Two-panel axial: CT | PSMA PET, [18F]PSMA-1007 tracer. Acquired on GE Discovery 690. PET matrix 256×256, 2.7 mm in-plane voxel size.
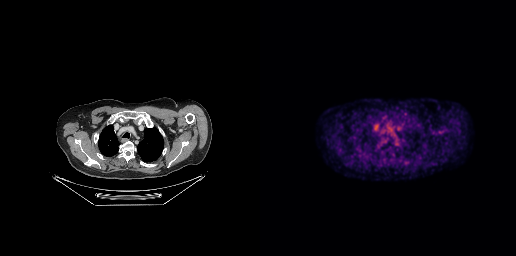
No tumor lesions annotated on this slice.